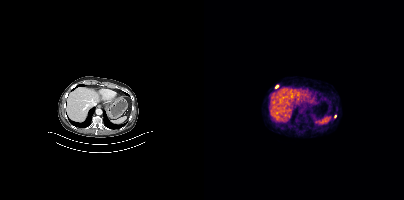
Technique: Left: CT. Right: PSMA PET, same axial level, 68Ga tracer. slice position z = -1120 mm. PET matrix 200×200, 4.1 mm in-plane voxel size.
Findings: Coordinates are pixels of the whole 404×200 image, on the PET (right) panel. (showing 1 of 2 foci) Small PSMA-avid focus (2 to 4 PET voxels across) near (center x, center y): (276, 86).